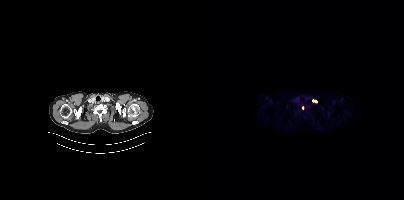
Two-panel axial: CT | PSMA PET, 18F tracer. Coordinates are pixels of the whole 404×200 image, on the PET (right) panel. Small PSMA-avid foci (2 to 4 PET voxels across) near (center x, center y): (314, 101) | (302, 107).